Technique: Two-panel axial: CT | PSMA PET, 18F tracer.
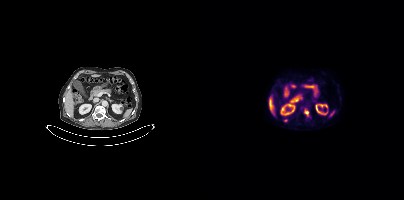
Findings: Coordinates are pixels of the whole 404×200 image, on the PET (right) panel. PSMA-avid tumor lesion bounding box (x0, y0)-(x1, y1): (304, 110)-(310, 117). Small PSMA-avid focus (2 to 4 PET voxels across) near (center x, center y): (285, 120).